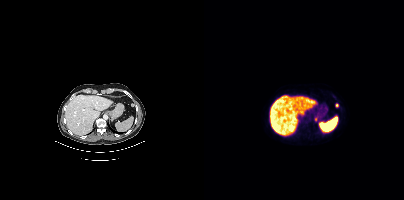
Findings: Coordinates are pixels of the whole 404×200 image, on the PET (right) panel. PSMA-avid tumor lesion bounding box (x0, y0)-(x1, y1): (315, 116)-(318, 121). Small PSMA-avid focus (2 to 4 PET voxels across) near (center x, center y): (337, 105).
Technique: Paired axial CT (left) and PSMA PET (right), 18F tracer. acquired on Siemens Biograph mCT Flow 20. slice 249 of 423. PET matrix 200×200, 4.1 mm in-plane voxel size.